Left: CT. Right: PSMA PET, same axial level, 18F tracer. Acquired on Siemens Biograph mCT Flow 20. Slice position z = -664 mm.
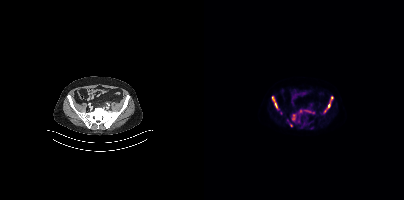
Coordinates are pixels of the whole 404×200 image, on the PET (right) panel. (showing 5 of 8 foci) PSMA-avid tumor lesion bounding boxes (x0,y0,x1,y1): [298,109,314,113] [324,96,333,112] [272,96,277,108] [292,114,296,119]. Small PSMA-avid focus (2 to 4 PET voxels across) near (center x, center y): (291, 125).